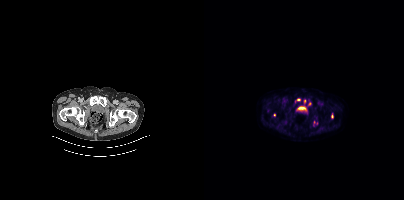
{"image_size":[404,200],"boxes_on":"pet_panel","coord_format":"x0,y0,x1,y1","partial":true,"lesion_bboxes":[],"small_foci_centers":[[298,99],[274,115],[331,116],[316,123],[309,103]],"modality":"PSMA PET/CT","view":"axial","tracer":"18F"}